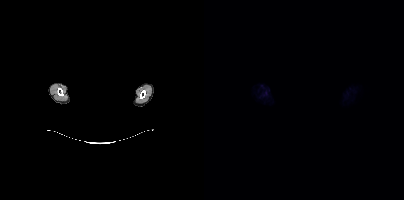
A rectangular block over the head has been blanked out for de-identification.
No PSMA-avid tumor lesions on this slice.